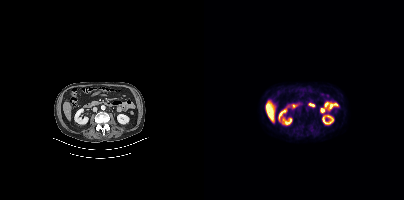
This slice has no annotated PSMA-avid lesion.